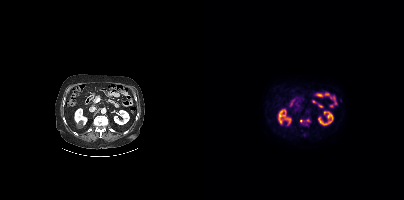
Left: CT. Right: PSMA PET, same axial level, 18F-PSMA tracer. Slice position z = -1200 mm. PET matrix 200×200, 4.1 mm in-plane voxel size. Coordinates are pixels of the whole 404×200 image, on the PET (right) panel. Small PSMA-avid focus (2 to 4 PET voxels across) near (center x, center y): (301, 121).